Left: CT. Right: PSMA PET, same axial level, 18F-PSMA tracer.
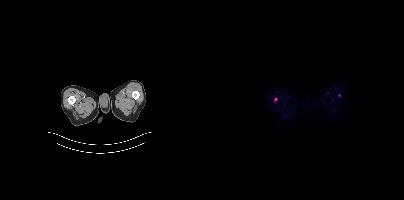
Coordinates are pixels of the whole 404×200 image, on the PET (right) panel. (showing 1 of 2 foci) Small PSMA-avid focus (2 to 4 PET voxels across) near (center x, center y): (275, 99).